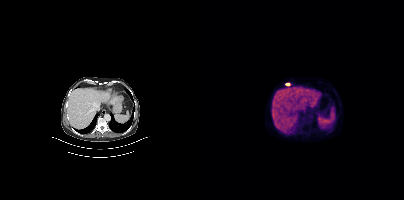
modality: PSMA PET/CT | tracer: [18F]PSMA-1007 | view: axial
Coordinates are pixels of the whole 404×200 image, on the PET (right) panel. PSMA-avid tumor lesion bounding box (x1, y1, x2, y2): x1=285 y1=83 x2=289 y2=85.